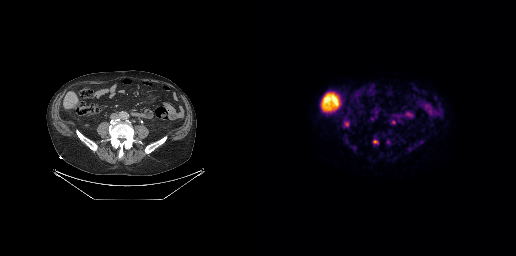
{"modality":"PSMA PET/CT","view":"axial","tracer":"[18F]PSMA-1007","image_size":[516,256],"boxes_on":"pet_panel","coord_format":"x0,y0,x1,y1","partial":true,"lesion_bboxes":[[373,139,378,144]]}